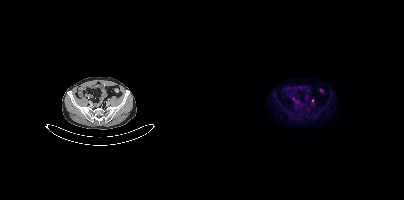
Coordinates are pixels of the whole 404×200 image, on the PET (right) panel. Small PSMA-avid focus (2 to 4 PET voxels across) near (center x, center y): (312, 100).
modality: PSMA PET/CT | tracer: 18F-PSMA | view: axial